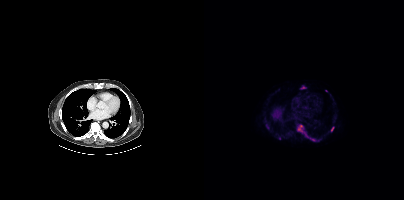
{"modality":"PSMA PET/CT","view":"axial","tracer":"18F","image_size":[404,200],"boxes_on":"pet_panel","coord_format":"x0,y0,x1,y1","lesion_bboxes":[[297,124,315,141],[301,86,305,88]],"small_foci_centers":[[332,128],[279,138]]}